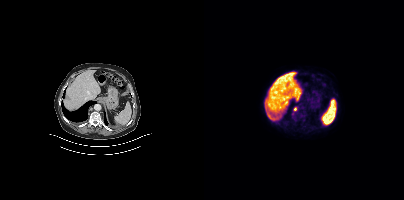
Coordinates are pixels of the whole 404×200 image, on the PET (right) panel. Small PSMA-avid focus (2 to 4 PET voxels across) near (center x, center y): (295, 108). Two-panel axial: CT | PSMA PET, 18F tracer. Acquired on Siemens Biograph mCT Flow 20. Slice 225 of 413.